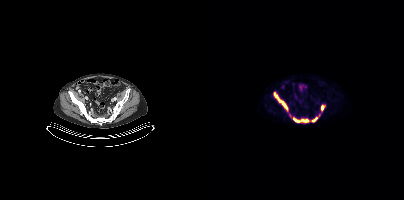
Technique: Paired axial CT (left) and PSMA PET (right), 18F-PSMA tracer. acquired on Siemens Biograph mCT Flow 20.
Findings: Coordinates are pixels of the whole 404×200 image, on the PET (right) panel. PSMA-avid tumor lesion bounding boxes (x0, y0)-(x1, y1): (274, 92)-(287, 110); (293, 118)-(308, 122); (321, 105)-(323, 109); (312, 118)-(316, 121).